- Two-panel axial: CT | PSMA PET, 18F-PSMA tracer
- slice position z = -308 mm
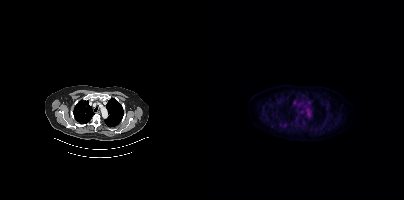
Findings: No PSMA-avid tumor lesions on this slice.